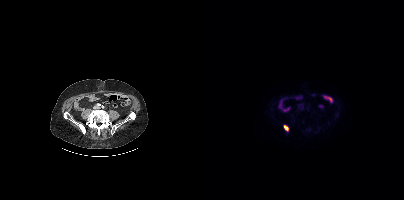
Coordinates are pixels of the whole 404×200 image, on the PET (right) panel. PSMA-avid tumor lesion bounding box (x0,y0,x1,y1): [284,125,288,130].